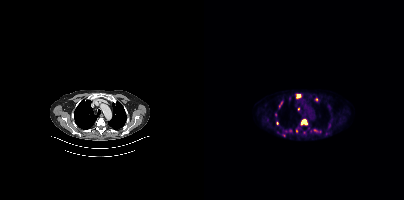
Coordinates are pixels of the whole 404×200 image, on the PET (right) panel. (showing 4 of 6 foci) PSMA-avid tumor lesion bounding box (x0,y0,x1,y1): [300,119,307,125]. Small PSMA-avid foci (2 to 4 PET voxels across) near (center x, center y): (298, 95); (277, 123); (298, 109).